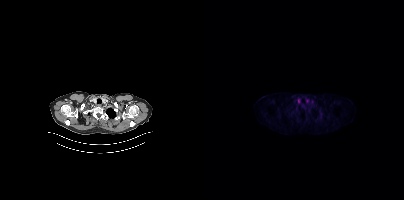
Paired axial CT (left) and PSMA PET (right), 18F-PSMA tracer. Slice position z = -1040 mm. PET matrix 200×200, 4.1 mm in-plane voxel size. No PSMA-avid tumor lesions on this slice.